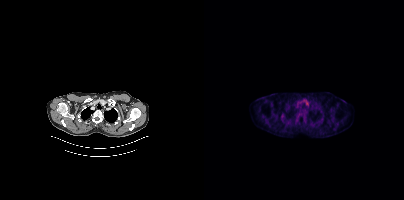
Negative for PSMA-avid disease on this slice. Paired axial CT (left) and PSMA PET (right), 18F tracer. Slice 357 of 442. PET matrix 200×200, 4.1 mm in-plane voxel size.